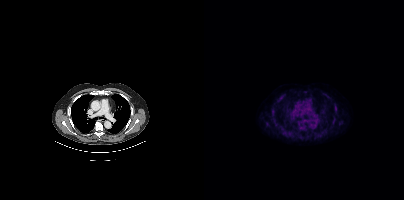
Left: CT. Right: PSMA PET, same axial level, 18F-PSMA tracer. Acquired on Siemens Biograph mCT Flow 20. Slice position z = -1103 mm. PET matrix 200×200, 4.1 mm in-plane voxel size. No tumor lesions annotated on this slice.